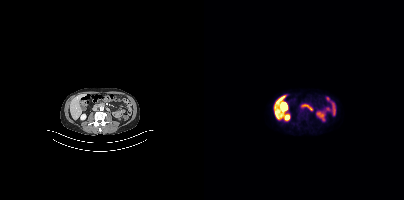
{"modality":"PSMA PET/CT","view":"axial","tracer":"18F","image_size":[404,200],"boxes_on":"pet_panel","coord_format":"x0,y0,x1,y1","psma_avid_lesions":false}